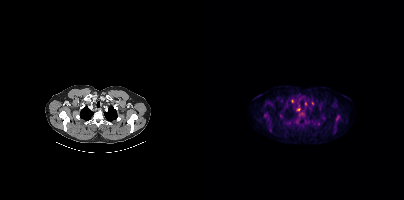
modality: PSMA PET/CT | tracer: 18F-PSMA | view: axial | PET matrix: 200×200
Coordinates are pixels of the whole 404×200 image, on the PET (right) panel. Small PSMA-avid foci (2 to 4 PET voxels across) near (center x, center y): (298, 109); (299, 105); (312, 103); (292, 101); (305, 103).